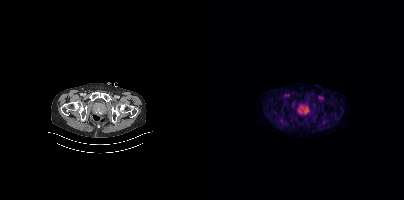
- Two-panel axial: CT | PSMA PET, 18F-PSMA tracer
- slice 66 of 401
Findings: Coordinates are pixels of the whole 404×200 image, on the PET (right) panel. PSMA-avid tumor lesion bounding box (x1, y1, x2, y2): x1=296 y1=104 x2=310 y2=115.